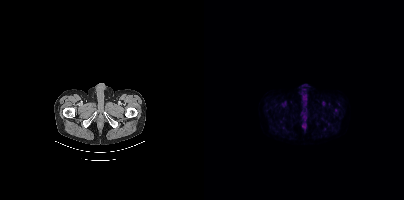
{"modality":"PSMA PET/CT","view":"axial","tracer":"18F-PSMA","image_size":[404,200],"boxes_on":"pet_panel","coord_format":"x0,y0,x1,y1","psma_avid_lesions":false}